modality: PSMA PET/CT | tracer: 18F | view: axial | PET matrix: 200×200
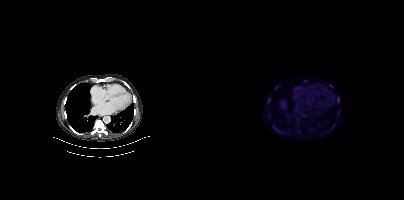
Coordinates are pixels of the whole 404×200 image, on the PET (right) panel. PSMA-avid tumor lesion bounding boxes (x1, y1, x2, y2): x1=272 y1=124 x2=279 y2=131 / x1=267 y1=97 x2=270 y2=103 / x1=337 y1=96 x2=339 y2=101. Small PSMA-avid foci (2 to 4 PET voxels across) near (center x, center y): (331, 85) / (276, 87) / (305, 80) / (338, 112).